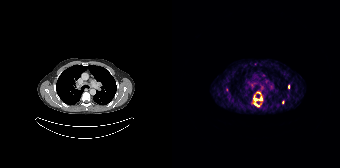
Findings: Coordinates are pixels of the whole 340×168 image, on the PET (right) panel. PSMA-avid tumor lesion bounding box (x0,y0,x1,y1): [253,92,262,106]. Small PSMA-avid foci (2 to 4 PET voxels across) near (center x, center y): (288, 86) (282, 102).
Technique: Paired axial CT (left) and PSMA PET (right), 68Ga-PSMA tracer. acquired on Siemens Biograph 64-4R TruePoint. slice position z = -1136 mm. PET matrix 168×168, 4.1 mm in-plane voxel size.